Left: CT. Right: PSMA PET, same axial level, [18F]PSMA-1007 tracer. Slice 190 of 263. PET matrix 256×256, 2.7 mm in-plane voxel size.
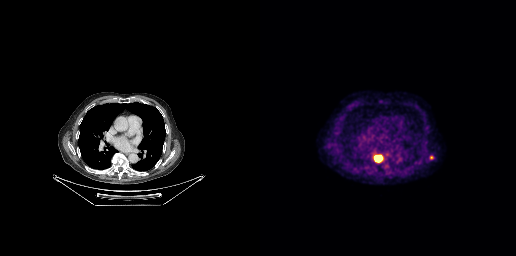
Coordinates are pixels of the whole 516×256 image, on the PET (right) panel. PSMA-avid tumor lesion bounding boxes:
| # | x0 | y0 | x1 | y1 |
|---|---|---|---|---|
| 1 | 374 | 155 | 382 | 162 |
| 2 | 429 | 155 | 434 | 159 |